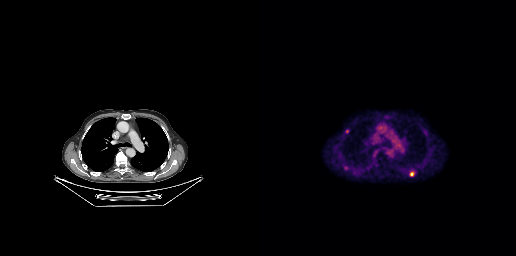
- Two-panel axial: CT | PSMA PET, 18F tracer
- acquired on GE Discovery 690
- PET matrix 256×256, 2.7 mm in-plane voxel size
Findings: Coordinates are pixels of the whole 516×256 image, on the PET (right) panel. PSMA-avid tumor lesion bounding box (x1, y1, x2, y2): x1=410 y1=171 x2=414 y2=176.